Paired axial CT (left) and PSMA PET (right), 18F-PSMA tracer. Acquired on Siemens Biograph mCT Flow 20. Slice position z = -314 mm. PET matrix 200×200, 4.1 mm in-plane voxel size.
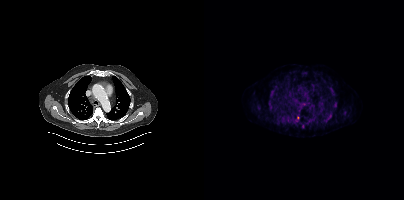
Coordinates are pixels of the whole 404×200 image, on the PET (right) panel. (showing 12 of 13 foci) PSMA-avid tumor lesion bounding boxes (x0,y0,x1,y1): [277,117,282,122], [307,119,312,123], [270,90,274,95], [327,115,332,120], [269,103,272,108], [343,112,346,116], [329,87,333,91], [301,124,304,128], [297,114,299,119]. Small PSMA-avid foci (2 to 4 PET voxels across) near (center x, center y): (304, 73), (335, 106), (257, 108).